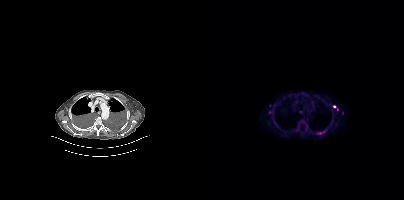
Two-panel axial: CT | PSMA PET, [18F]PSMA-1007 tracer. Slice 273 of 344. Coordinates are pixels of the whole 404×200 image, on the PET (right) panel. (showing 6 of 7 foci) PSMA-avid tumor lesion bounding boxes (x1, y1, x2, y2): x1=316 y1=130 x2=325 y2=134; x1=333 y1=105 x2=338 y2=110. Small PSMA-avid foci (2 to 4 PET voxels across) near (center x, center y): (300, 112); (270, 112); (342, 112); (270, 105).